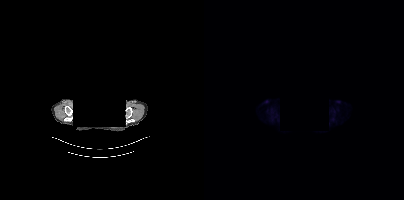
Paired axial CT (left) and PSMA PET (right), 18F-PSMA tracer. Acquired on Siemens Biograph mCT Flow 20. Slice 376 of 435. Privacy masking over the head, with the pixels inside a rectangle set to black. No PSMA-avid tumor lesions on this slice.